Two-panel axial: CT | PSMA PET, 18F tracer. PET matrix 200×200, 4.1 mm in-plane voxel size.
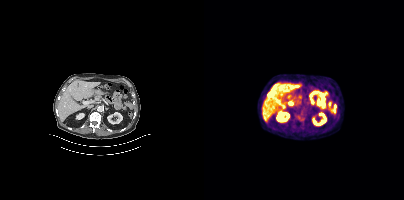
No tumor lesions annotated on this slice.